Technique: Two-panel axial: CT | PSMA PET, 18F tracer.
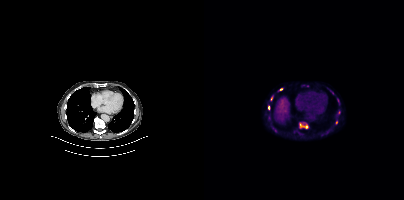
Findings: Coordinates are pixels of the whole 404×200 image, on the PET (right) panel. (showing 5 of 6 foci) PSMA-avid tumor lesion bounding box (x1, y1, x2, y2): x1=300 y1=124 x2=307 y2=128. Small PSMA-avid foci (2 to 4 PET voxels across) near (center x, center y): (281, 89); (268, 107); (271, 98); (336, 122).